modality: PSMA PET/CT | tracer: [18F]PSMA-1007 | view: axial | PET matrix: 168×168
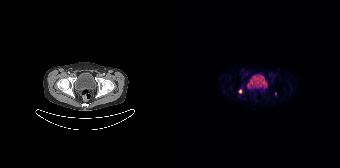
Coordinates are pixels of the whole 340×168 image, on the PET (right) panel. PSMA-avid tumor lesion bounding box (x0,y0,x1,y1): [239,89,241,93]. Small PSMA-avid focus (2 to 4 PET voxels across) near (center x, center y): (275, 93).